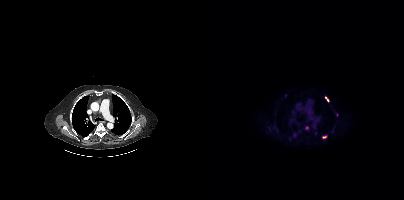
Coordinates are pixels of the whole 404×200 image, on the PET (right) panel. PSMA-avid tumor lesion bounding box (x0,y0,x1,y1): [322,136,326,138]. Small PSMA-avid focus (2 to 4 PET voxels across) near (center x, center y): (306, 127).